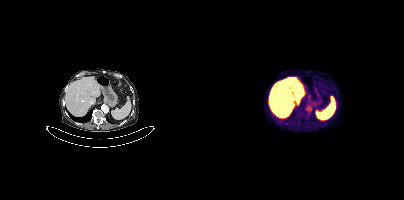
No tumor lesions annotated on this slice.
modality: PSMA PET/CT | tracer: [18F]PSMA-1007 | view: axial